modality: PSMA PET/CT | tracer: 18F | view: axial
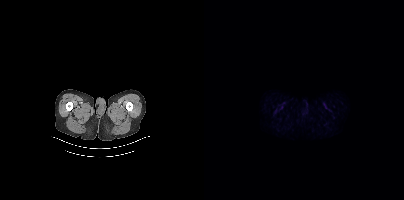
This slice has no annotated PSMA-avid lesion.